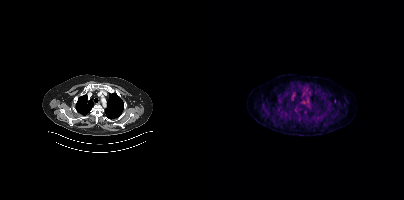
Technique: Two-panel axial: CT | PSMA PET, 18F tracer. acquired on Siemens Biograph mCT Flow 20. slice position z = -972 mm. PET matrix 200×200, 4.1 mm in-plane voxel size.
Findings: Only PSMA-avid lesion pieces thinner than 2 PET voxels on this slice (not listed).